- Paired axial CT (left) and PSMA PET (right), 18F tracer
- acquired on Siemens Biograph mCT Flow 20
- PET matrix 200×200, 4.1 mm in-plane voxel size
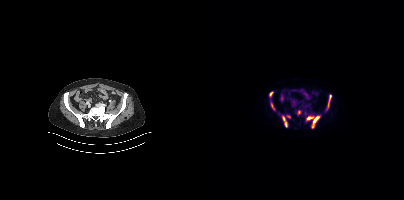
Findings: Coordinates are pixels of the whole 404×200 image, on the PET (right) panel. (showing 8 of 9 foci) PSMA-avid tumor lesion bounding boxes (x0, y0)-(x1, y1): (282, 116)-(287, 127); (312, 116)-(319, 127); (307, 117)-(313, 119); (329, 95)-(331, 101); (270, 92)-(272, 96); (271, 103)-(274, 109). Small PSMA-avid foci (2 to 4 PET voxels across) near (center x, center y): (299, 112); (288, 116).